Technique: Paired axial CT (left) and PSMA PET (right), 18F tracer. slice 173 of 263.
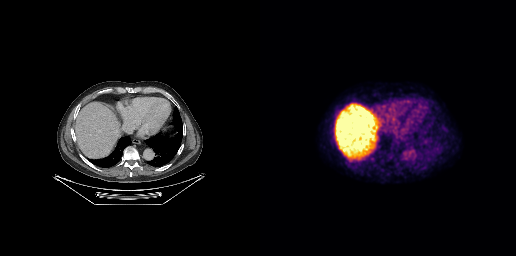
Findings: Negative for PSMA-avid disease on this slice.